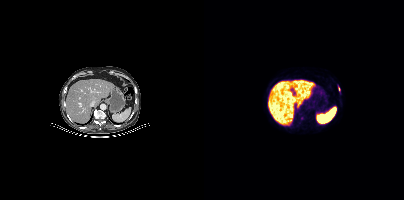
Only PSMA-avid lesion pieces thinner than 2 PET voxels on this slice (not listed).